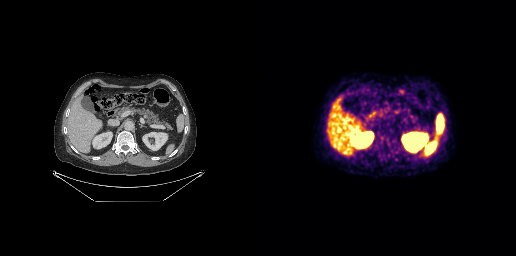
- Two-panel axial: CT | PSMA PET, 68Ga-PSMA tracer
- acquired on GE Discovery 690
- PET matrix 256×256, 2.7 mm in-plane voxel size
Findings: Negative for PSMA-avid disease on this slice.